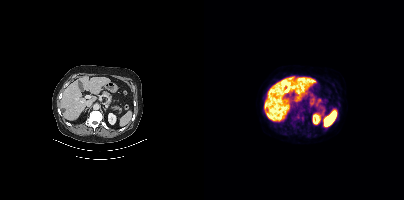
{"image_size":[404,200],"boxes_on":"pet_panel","coord_format":"x0,y0,x1,y1","psma_avid_lesions":false,"modality":"PSMA PET/CT","view":"axial","tracer":"18F-PSMA"}